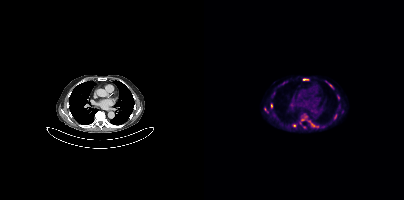
Coordinates are pixels of the whole 404×200 image, on the PET (right) panel. (showing 6 of 7 foci) PSMA-avid tumor lesion bounding box (x0, y0)-(x1, y1): (303, 79)-(308, 80). Small PSMA-avid foci (2 to 4 PET voxels across) near (center x, center y): (271, 105) / (312, 124) / (294, 125) / (331, 86) / (302, 119).
modality: PSMA PET/CT | tracer: 18F-PSMA | view: axial